Two-panel axial: CT | PSMA PET, [18F]PSMA-1007 tracer. Acquired on Siemens Biograph mCT Flow 20. Slice position z = -211 mm.
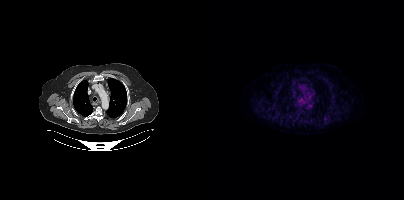
This slice has no annotated PSMA-avid lesion.